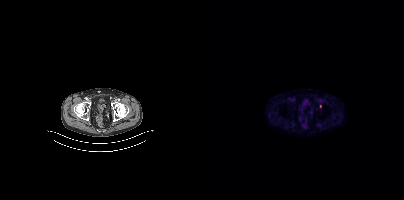
modality: PSMA PET/CT | tracer: 18F-PSMA | view: axial | PET matrix: 200×200
Coordinates are pixels of the whole 404×200 image, on the PET (right) panel. Small PSMA-avid focus (2 to 4 PET voxels across) near (center x, center y): (320, 106).